Two-panel axial: CT | PSMA PET, [18F]PSMA-1007 tracer. PET matrix 200×200, 4.1 mm in-plane voxel size.
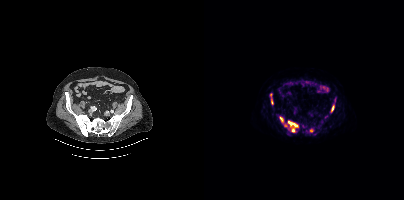
Coordinates are pixels of the whole 404×200 image, on the PET (right) panel. PSMA-avid tumor lesion bounding boxes (partial; 1 more focus not listed):
| # | x0 | y0 | x1 | y1 |
|---|---|---|---|---|
| 1 | 288 | 120 | 298 | 132 |
| 2 | 331 | 105 | 334 | 112 |
| 3 | 279 | 116 | 283 | 122 |
| 4 | 271 | 99 | 273 | 104 |
Small PSMA-avid foci (2 to 4 PET voxels across) near (center x, center y): (311, 130); (285, 125); (270, 95).